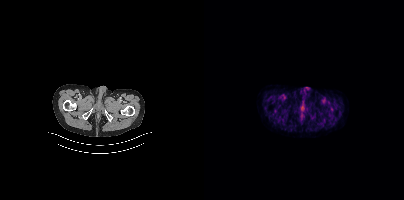
Left: CT. Right: PSMA PET, same axial level, [18F]PSMA-1007 tracer. PET matrix 200×200, 4.1 mm in-plane voxel size. This slice has no annotated PSMA-avid lesion.